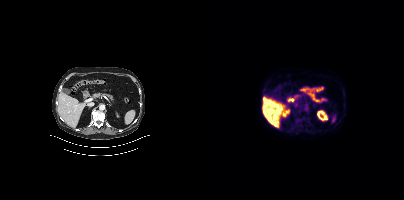
Findings: Negative for PSMA-avid disease on this slice.
Technique: Left: CT. Right: PSMA PET, same axial level, 18F tracer.